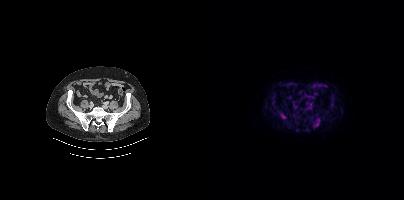
Paired axial CT (left) and PSMA PET (right), [18F]PSMA-1007 tracer. PET matrix 200×200, 4.1 mm in-plane voxel size.
Coordinates are pixels of the whole 404×200 image, on the PET (right) panel. PSMA-avid tumor lesion bounding boxes:
| # | x0 | y0 | x1 | y1 |
|---|---|---|---|---|
| 1 | 313 | 119 | 320 | 127 |
| 2 | 280 | 112 | 286 | 119 |
| 3 | 323 | 110 | 327 | 114 |
| 4 | 331 | 96 | 335 | 100 |
| 5 | 330 | 103 | 333 | 107 |
Small PSMA-avid foci (2 to 4 PET voxels across) near (center x, center y): (315, 115); (274, 94).